- the head region is masked for de-identification
- Left: CT. Right: PSMA PET, same axial level, 18F-PSMA tracer
- slice position z = -11 mm
- PET matrix 256×256, 2.7 mm in-plane voxel size
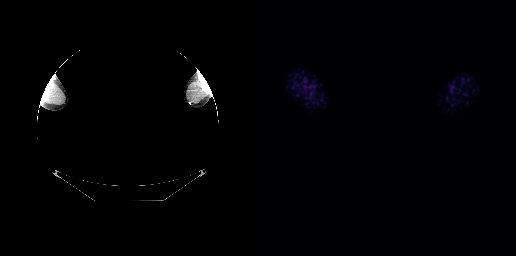
Findings: No PSMA-avid tumor lesions on this slice.